modality: PSMA PET/CT | tracer: 18F-PSMA | view: axial
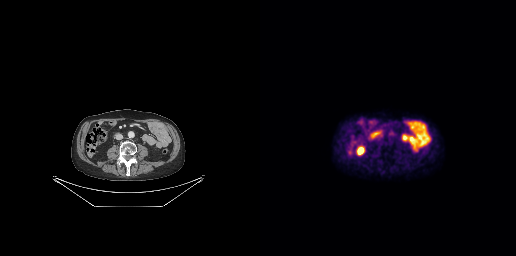
No tumor lesions annotated on this slice.